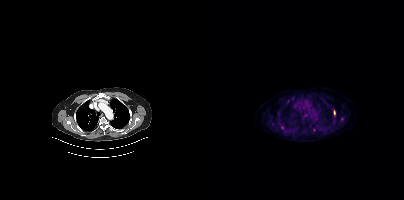
Coordinates are pixels of the whole 404×200 image, on the PET (right) panel. (showing 5 of 6 foci) Small PSMA-avid foci (2 to 4 PET voxels across) near (center x, center y): (282, 127) | (314, 129) | (334, 112) | (342, 118) | (272, 124). Two-panel axial: CT | PSMA PET, 18F tracer. Acquired on Siemens Biograph mCT Flow 20. PET matrix 200×200, 4.1 mm in-plane voxel size.